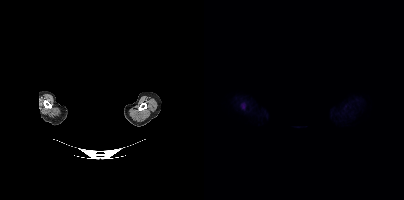
Coordinates are pixels of the whole 404×200 image, on the PET (right) panel. PSMA-avid tumor lesion bounding boxes:
| # | x0 | y0 | x1 | y1 |
|---|---|---|---|---|
| 1 | 241 | 103 | 245 | 108 |
A rectangle over the head was blacked out to remove identifiable facial features. Left: CT. Right: PSMA PET, same axial level, 18F tracer. PET matrix 200×200, 4.1 mm in-plane voxel size.